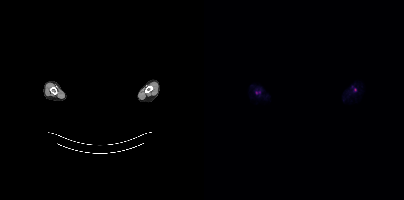
Coordinates are pixels of the whole 404×200 image, on the PET (right) panel. (showing 2 of 3 foci) Small PSMA-avid foci (2 to 4 PET voxels across) near (center x, center y): (355, 89) / (256, 92). Any black rectangle over the head is a privacy mask, not anatomy. Left: CT. Right: PSMA PET, same axial level, [18F]PSMA-1007 tracer. Acquired on Siemens Biograph mCT Flow 20.